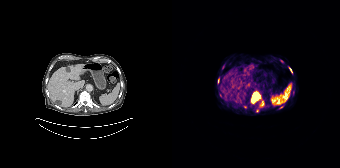
Left: CT. Right: PSMA PET, same axial level, 68Ga-PSMA tracer. Coordinates are pixels of the whole 340×168 image, on the PET (right) panel. (showing 4 of 5 foci) PSMA-avid tumor lesion bounding boxes (x1, y1, x2, y2): x1=252 y1=92 x2=259 y2=101 / x1=260 y1=101 x2=264 y2=105 / x1=290 y1=68 x2=292 y2=72. Small PSMA-avid focus (2 to 4 PET voxels across) near (center x, center y): (257, 110).